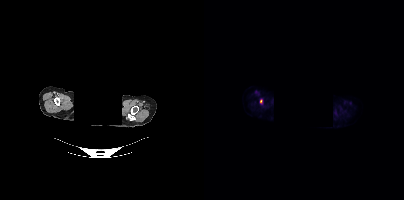
Coordinates are pixels of the whole 404×200 image, on the PET (right) panel. PSMA-avid tumor lesion bounding boxes:
| # | x0 | y0 | x1 | y1 |
|---|---|---|---|---|
| 1 | 260 | 99 | 262 | 103 |
Privacy masking over the head, with the pixels inside a rectangle set to black. Paired axial CT (left) and PSMA PET (right), 18F-PSMA tracer. Slice 330 of 381. PET matrix 200×200, 4.1 mm in-plane voxel size.